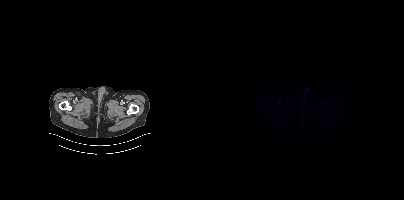
Negative for PSMA-avid disease on this slice. Two-panel axial: CT | PSMA PET, [18F]PSMA-1007 tracer. Acquired on Siemens Biograph mCT Flow 20. Slice 41 of 395.